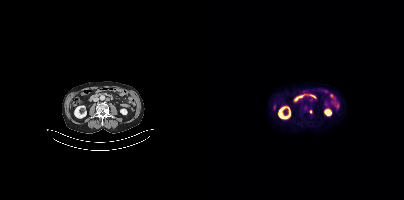
{"modality":"PSMA PET/CT","view":"axial","tracer":"[18F]PSMA-1007","image_size":[404,200],"boxes_on":"pet_panel","coord_format":"x0,y0,x1,y1","lesion_bboxes":[],"small_foci_centers":[[310,111]]}